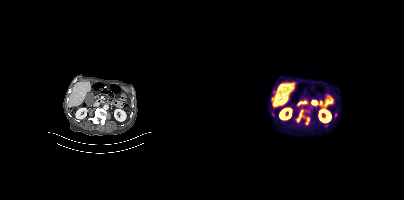
modality: PSMA PET/CT | tracer: 18F | view: axial | PET matrix: 200×200
Coordinates are pixels of the whole 404×200 image, on the PET (right) panel. PSMA-avid tumor lesion bounding boxes (x1, y1, x2, y2): x1=295 y1=117 x2=309 y2=125 / x1=335 y1=113 x2=336 y2=117.